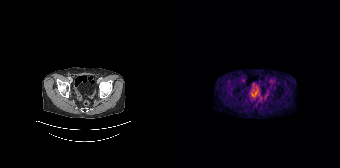
Negative for PSMA-avid disease on this slice.